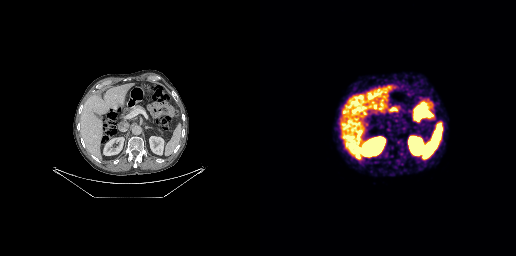
Negative for PSMA-avid disease on this slice.